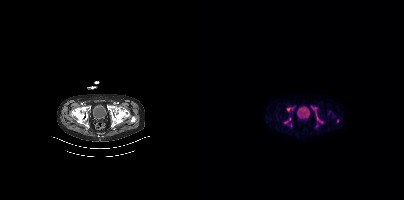
Coordinates are pixels of the whole 404×200 image, on the PET (right) panel. PSMA-avid tumor lesion bounding boxes (x0, y0)-(x1, y1): (311, 105)-(323, 123) / (283, 117)-(292, 127) / (286, 106)-(295, 111). Small PSMA-avid foci (2 to 4 PET voxels across) near (center x, center y): (329, 112) / (337, 120) / (316, 125).